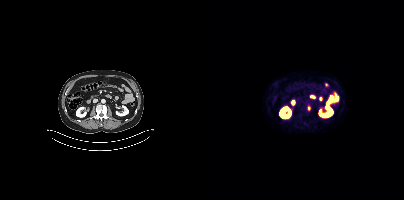
Coordinates are pixels of the whole 404×200 image, on the PET (right) panel. PSMA-avid tumor lesion bounding boxes:
| # | x0 | y0 | x1 | y1 |
|---|---|---|---|---|
| 1 | 308 | 106 | 310 | 110 |
Paired axial CT (left) and PSMA PET (right), 68Ga-PSMA tracer. Slice position z = -1502 mm.